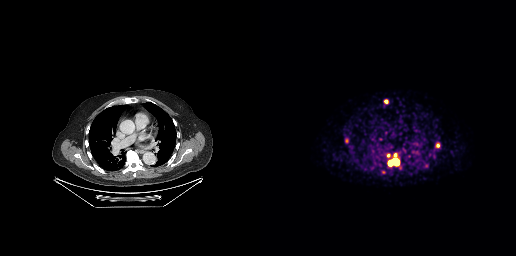
Coordinates are pixels of the whole 516×256 image, on the PET (right) panel. PSMA-avid tumor lesion bounding boxes (x1, y1, x2, y2): x1=388 y1=153 x2=399 y2=166 | x1=436 y1=143 x2=439 y2=147. Small PSMA-avid foci (2 to 4 PET voxels across) near (center x, center y): (385, 101) | (388, 155).